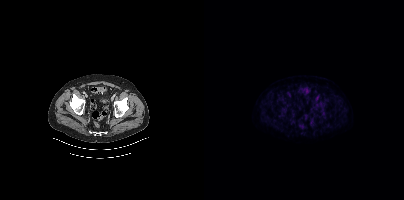
{"modality":"PSMA PET/CT","view":"axial","tracer":"18F-PSMA","image_size":[404,200],"boxes_on":"pet_panel","coord_format":"x0,y0,x1,y1","partial":true,"lesion_bboxes":[[316,102,325,115]]}